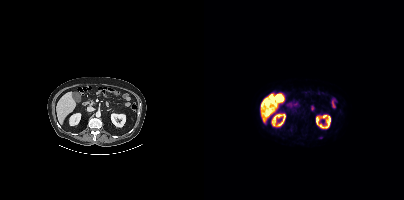
No PSMA-avid tumor lesions on this slice.